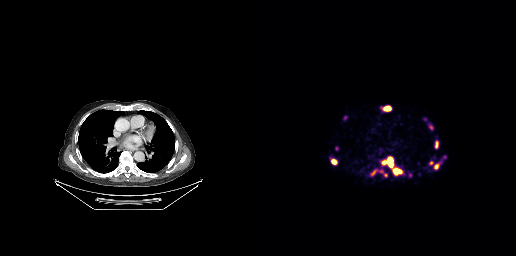
Coordinates are pixels of the whole 516×256 image, on the PET (right) panel. PSMA-avid tumor lesion bounding boxes (x0, y0)-(x1, y1): (393, 168)-(401, 174) | (388, 157)-(392, 166) | (383, 106)-(390, 110) | (331, 159)-(336, 164) | (371, 170)-(377, 175) | (428, 124)-(433, 129) | (435, 141)-(438, 146) | (434, 164)-(438, 168) | (379, 170)-(384, 173). Small PSMA-avid foci (2 to 4 PET voxels across) near (center x, center y): (345, 117) | (336, 148) | (425, 119) | (384, 162) | (431, 162).